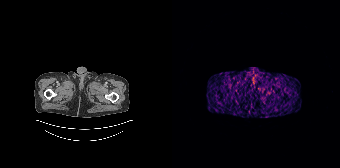
Negative for PSMA-avid disease on this slice.